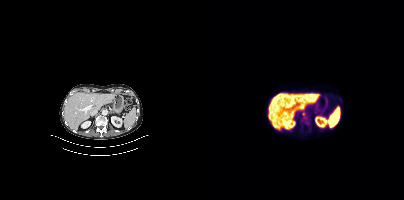
Coordinates are pixels of the whole 404×200 image, on the PET (right) panel. Small PSMA-avid focus (2 to 4 PET voxels across) near (center x, center y): (303, 113). Two-panel axial: CT | PSMA PET, 18F-PSMA tracer. PET matrix 200×200, 4.1 mm in-plane voxel size.